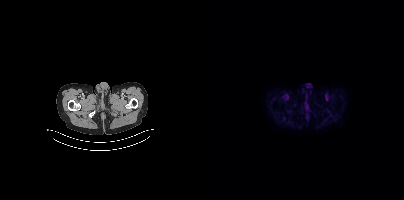
Negative for PSMA-avid disease on this slice.